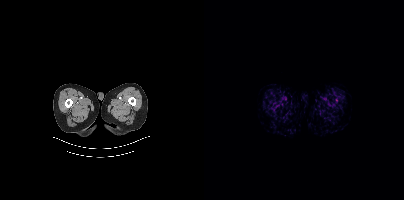
Two-panel axial: CT | PSMA PET, [18F]PSMA-1007 tracer. Slice position z = -1641 mm. Negative for PSMA-avid disease on this slice.